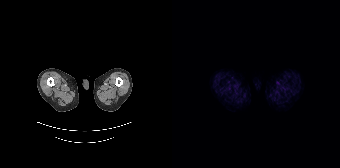
No PSMA-avid tumor lesions on this slice.